Paired axial CT (left) and PSMA PET (right), 18F-PSMA tracer. Slice position z = -1386 mm.
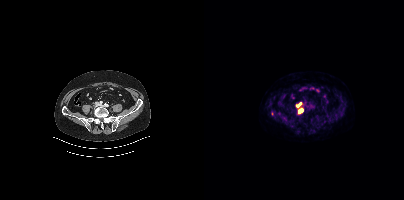
Coordinates are pixels of the whole 404×200 image, on the PET (right) panel. PSMA-avid tumor lesion bounding boxes (x1, y1, x2, y2): x1=299 y1=109 x2=303 y2=112; x1=296 y1=103 x2=301 y2=106.